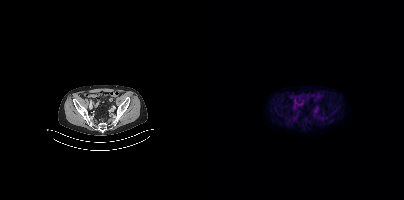
Technique: Left: CT. Right: PSMA PET, same axial level, 18F-PSMA tracer. slice position z = -883 mm. PET matrix 200×200, 4.1 mm in-plane voxel size.
Findings: Negative for PSMA-avid disease on this slice.